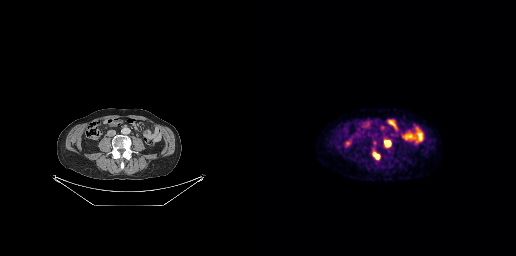
- Left: CT. Right: PSMA PET, same axial level, 18F-PSMA tracer
- slice position z = -634 mm
Findings: Coordinates are pixels of the whole 516×256 image, on the PET (right) panel. PSMA-avid tumor lesion bounding boxes (x1, y1, x2, y2): x1=372 y1=149 x2=380 y2=159; x1=384 y1=140 x2=390 y2=146; x1=372 y1=139 x2=377 y2=145. Small PSMA-avid focus (2 to 4 PET voxels across) near (center x, center y): (390, 134).